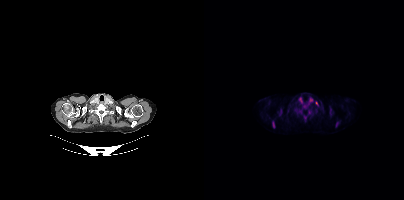
Coordinates are pixels of the whole 404×200 image, on the PET (right) panel. (showing 3 of 4 foci) PSMA-avid tumor lesion bounding boxes (x0,y0,x1,y1): [272,121,274,128]; [336,122,338,126]. Small PSMA-avid focus (2 to 4 PET voxels across) near (center x, center y): (316, 103). Two-panel axial: CT | PSMA PET, 18F tracer.